Technique: Left: CT. Right: PSMA PET, same axial level, 18F-PSMA tracer. slice position z = -688 mm.
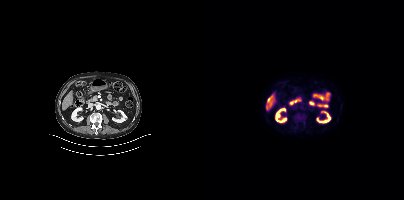
Findings: Negative for PSMA-avid disease on this slice.